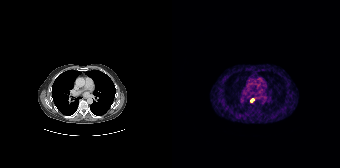
- Left: CT. Right: PSMA PET, same axial level, 68Ga-PSMA tracer
- slice 130 of 195
Findings: Coordinates are pixels of the whole 340×168 image, on the PET (right) panel. Small PSMA-avid focus (2 to 4 PET voxels across) near (center x, center y): (252, 100).